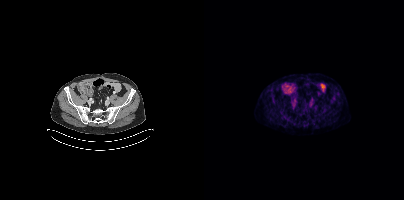
{"modality":"PSMA PET/CT","view":"axial","tracer":"[18F]PSMA-1007","image_size":[404,200],"boxes_on":"pet_panel","coord_format":"x0,y0,x1,y1","psma_avid_lesions":false}